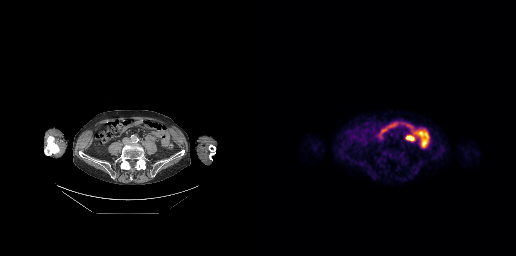
Technique: Left: CT. Right: PSMA PET, same axial level, 18F tracer. acquired on GE Discovery 690. slice 100 of 263.
Findings: This slice has no annotated PSMA-avid lesion.